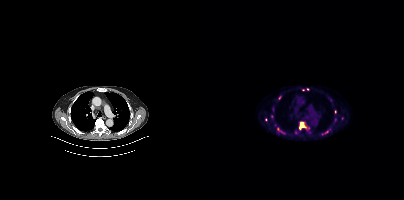
{"modality":"PSMA PET/CT","view":"axial","tracer":"[18F]PSMA-1007","image_size":[404,200],"boxes_on":"pet_panel","coord_format":"x0,y0,x1,y1","partial":true,"lesion_bboxes":[[299,122,304,129]],"small_foci_centers":[[335,111],[277,129],[307,89],[303,89],[265,119]]}